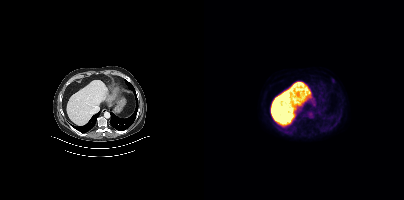
No tumor lesions annotated on this slice.